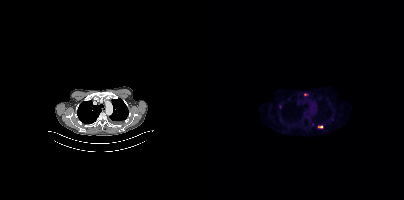
Coordinates are pixels of the whole 404×200 image, on the PET (right) panel. (showing 3 of 4 foci) PSMA-avid tumor lesion bounding box (x0,y0,x1,y1): [318,126,322,127]. Small PSMA-avid foci (2 to 4 PET voxels across) near (center x, center y): (280, 106); (312, 124).